Two-panel axial: CT | PSMA PET, 18F tracer.
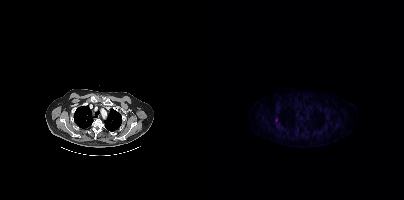
Only PSMA-avid lesion pieces thinner than 2 PET voxels on this slice (not listed).